- Left: CT. Right: PSMA PET, same axial level, [18F]PSMA-1007 tracer
- slice position z = -116 mm
- PET matrix 200×200, 4.1 mm in-plane voxel size
- facial anatomy redacted by setting a rectangular region of the head to black
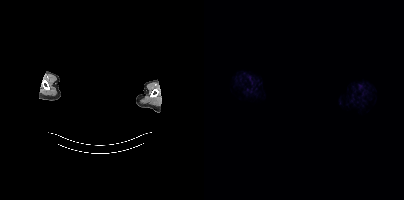
Findings: Negative for PSMA-avid disease on this slice.